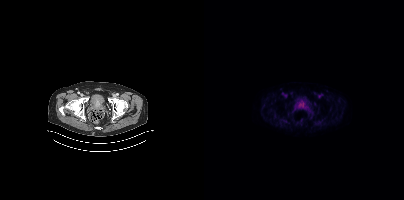
Coordinates are pixels of the whole 404×200 image, on the PET (right) panel. PSMA-avid tumor lesion bounding box (x1, y1, x2, y2): x1=301 y1=104 x2=305 y2=108.